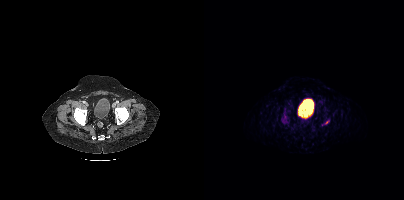
Coordinates are pixels of the whole 404×200 image, on the PET (right) panel. PSMA-avid tumor lesion bounding box (x0,y0,x1,y1): [322,120,329,124]. Two-panel axial: CT | PSMA PET, 68Ga-PSMA tracer. Acquired on Siemens Biograph mCT Flow 20. Slice position z = 337 mm.